Two-panel axial: CT | PSMA PET, 18F-PSMA tracer. PET matrix 200×200, 4.1 mm in-plane voxel size.
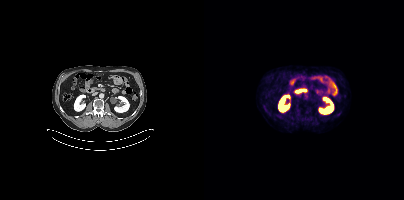
Negative for PSMA-avid disease on this slice.